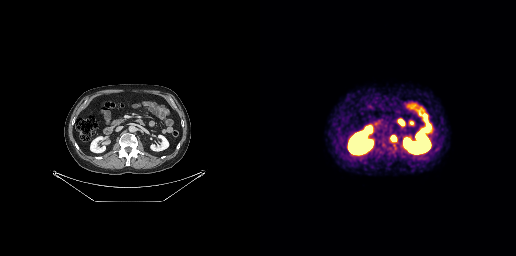
Coordinates are pixels of the whole 516×256 image, on the PET (right) panel. PSMA-avid tumor lesion bounding box (x0, y0)-(x1, y1): (391, 135)-(396, 140).